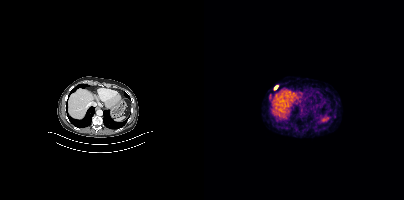
Technique: Paired axial CT (left) and PSMA PET (right), [68Ga]Ga-PSMA-11 tracer. acquired on Siemens Biograph mCT Flow 20.
Findings: Coordinates are pixels of the whole 404×200 image, on the PET (right) panel. Small PSMA-avid focus (2 to 4 PET voxels across) near (center x, center y): (275, 87).